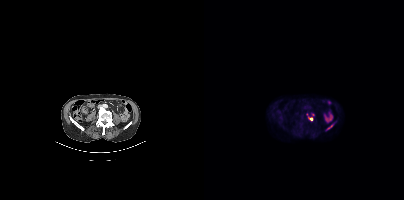
Two-panel axial: CT | PSMA PET, 18F tracer. Acquired on Siemens Biograph mCT Flow 20. PET matrix 200×200, 4.1 mm in-plane voxel size. Coordinates are pixels of the whole 404×200 image, on the PET (right) panel. (showing 1 of 3 foci) Small PSMA-avid focus (2 to 4 PET voxels across) near (center x, center y): (310, 118).